- Two-panel axial: CT | PSMA PET, 68Ga-PSMA tracer
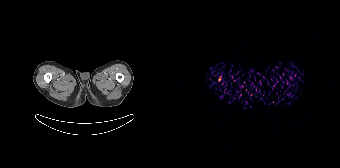
Findings: Coordinates are pixels of the whole 340×168 image, on the PET (right) panel. (showing 1 of 2 foci) Small PSMA-avid focus (2 to 4 PET voxels across) near (center x, center y): (219, 78).